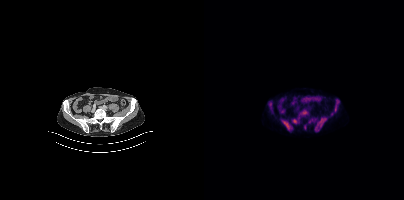
Coordinates are pixels of the whole 404×200 image, on the PET (right) panel. (showing 3 of 4 foci) PSMA-avid tumor lesion bounding boxes (x0,y0,x1,y1): [316,118,325,129]; [282,120,292,130]; [299,110,307,115].